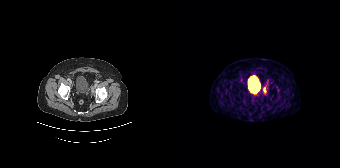
{"modality":"PSMA PET/CT","view":"axial","tracer":"[68Ga]Ga-PSMA-11","image_size":[340,168],"boxes_on":"pet_panel","coord_format":"x0,y0,x1,y1","lesion_bboxes":[[263,87,266,93]],"small_foci_centers":[[267,82]]}